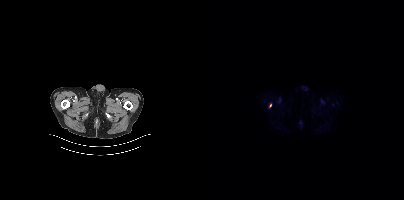
Left: CT. Right: PSMA PET, same axial level, 18F tracer. Slice 39 of 423.
Coordinates are pixels of the whole 404×200 image, on the PET (right) panel. PSMA-avid tumor lesion bounding boxes:
| # | x0 | y0 | x1 | y1 |
|---|---|---|---|---|
| 1 | 269 | 103 | 271 | 107 |